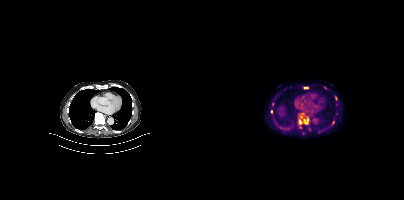
Coordinates are pixels of the whole 404×200 image, on the PET (right) panel. (showing 7 of 9 foci) PSMA-avid tumor lesion bounding boxes (x0, y0)-(x1, y1): (299, 117)-(308, 124); (335, 96)-(337, 100). Small PSMA-avid foci (2 to 4 PET voxels across) near (center x, center y): (305, 87); (333, 122); (271, 111); (301, 116); (302, 113).
modality: PSMA PET/CT | tracer: 18F | view: axial | PET matrix: 200×200